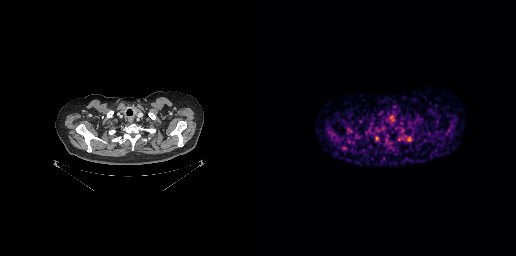
Coordinates are pixels of the whole 516×256 image, on the PET (right) panel. Small PSMA-avid focus (2 to 4 PET voxels across) near (center x, center y): (409, 138).